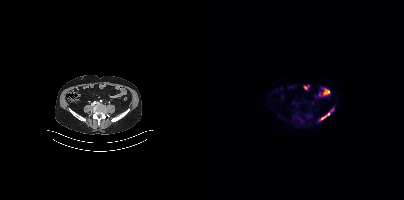
modality: PSMA PET/CT | tracer: 18F-PSMA | view: axial | PET matrix: 200×200
Coordinates are pixels of the whole 404×200 image, on the PET (right) panel. PSMA-avid tumor lesion bounding box (x1, y1, x2, y2): x1=319 y1=108 x2=333 y2=120. Small PSMA-avid focus (2 to 4 PET voxels across) near (center x, center y): (294, 115).